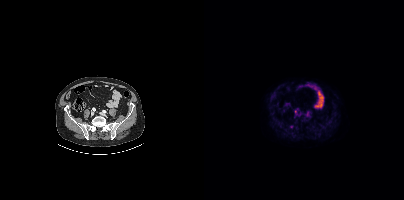
modality: PSMA PET/CT | tracer: 18F | view: axial
Coordinates are pixels of the whole 404×200 image, on the PET (right) panel. Small PSMA-avid focus (2 to 4 PET voxels across) near (center x, center y): (295, 111).